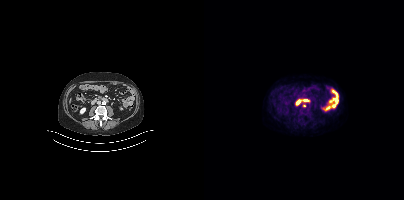
- Two-panel axial: CT | PSMA PET, [18F]PSMA-1007 tracer
Findings: Coordinates are pixels of the whole 404×200 image, on the PET (right) panel. Small PSMA-avid focus (2 to 4 PET voxels across) near (center x, center y): (304, 105).